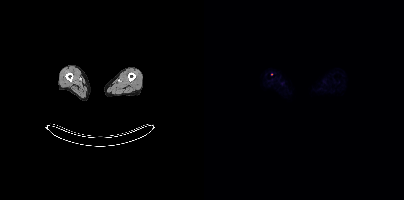
Only PSMA-avid lesion pieces thinner than 2 PET voxels on this slice (not listed).